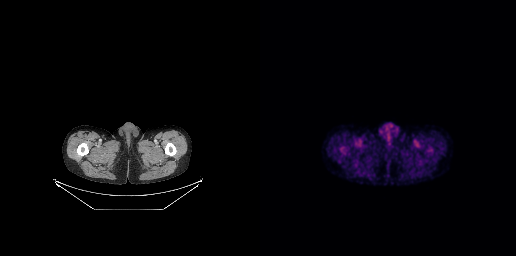
Findings: No tumor lesions annotated on this slice.
Technique: Left: CT. Right: PSMA PET, same axial level, 18F-PSMA tracer.